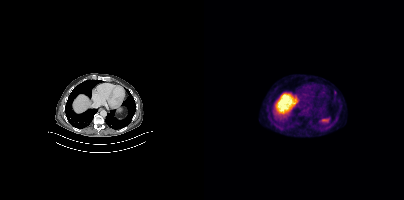
Coordinates are pixels of the whole 404×200 image, on the PET (right) panel. Small PSMA-avid focus (2 to 4 PET voxels across) near (center x, center y): (334, 91).